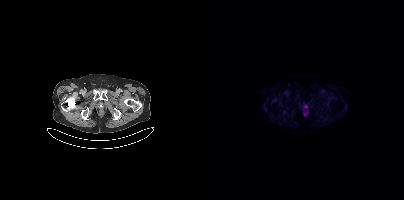
No PSMA-avid tumor lesions on this slice.